Two-panel axial: CT | PSMA PET, 18F tracer. Acquired on Siemens Biograph 64-4R TruePoint.
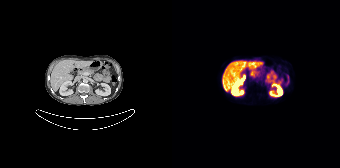
No PSMA-avid tumor lesions on this slice.